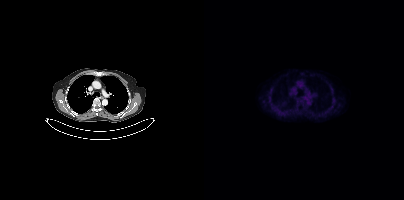
Technique: Two-panel axial: CT | PSMA PET, 18F tracer.
Findings: Coordinates are pixels of the whole 404×200 image, on the PET (right) panel. Small PSMA-avid focus (2 to 4 PET voxels across) near (center x, center y): (296, 92).